Technique: Paired axial CT (left) and PSMA PET (right), 68Ga-PSMA tracer. slice 6 of 409.
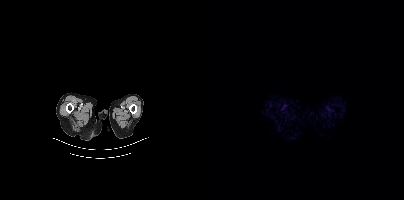
Findings: Negative for PSMA-avid disease on this slice.